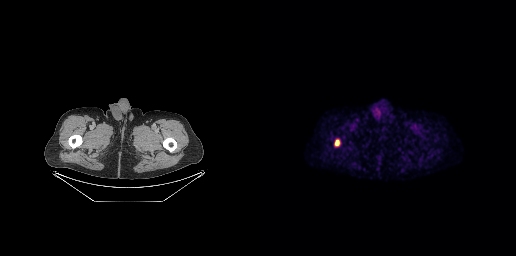
Coordinates are pixels of the whole 516×256 image, on the PET (right) panel. PSMA-avid tumor lesion bounding box (x0,y0,x1,y1): [335,140,339,145].